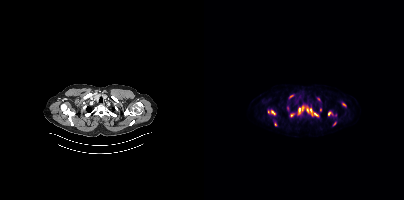
Paired axial CT (left) and PSMA PET (right), [18F]PSMA-1007 tracer.
Coordinates are pixels of the whole 404×200 image, on the PET (right) panel. PSMA-avid tumor lesion bounding boxes (partial; 2 more foci not listed):
| # | x0 | y0 | x1 | y1 |
|---|---|---|---|---|
| 1 | 308 | 109 | 312 | 115 |
| 2 | 271 | 110 | 275 | 114 |
| 3 | 314 | 112 | 318 | 116 |
| 4 | 298 | 108 | 300 | 114 |
Small PSMA-avid foci (2 to 4 PET voxels across) near (center x, center y): (291, 114); (329, 113); (318, 99); (320, 109); (275, 124); (268, 112); (334, 123); (344, 104).